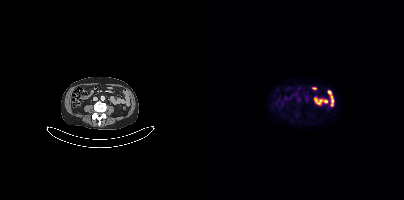
No tumor lesions annotated on this slice.